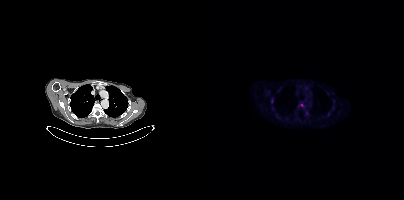
Coordinates are pixels of the whole 404×200 image, on the PET (right) panel. Small PSMA-avid foci (2 to 4 PET voxels across) near (center x, center y): (307, 112); (271, 100); (302, 105). Two-panel axial: CT | PSMA PET, 18F-PSMA tracer. Slice position z = -990 mm.